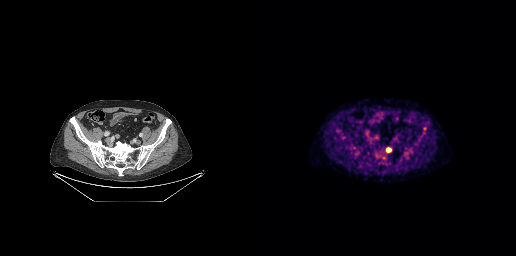
{"image_size":[516,256],"boxes_on":"pet_panel","coord_format":"x0,y0,x1,y1","lesion_bboxes":[],"small_foci_centers":[[388,149],[384,157]],"modality":"PSMA PET/CT","view":"axial","tracer":"18F"}